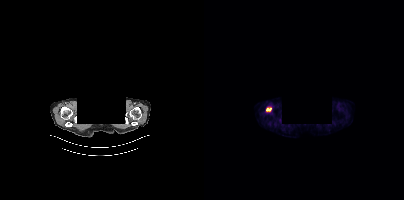
{"modality":"PSMA PET/CT","view":"axial","tracer":"18F-PSMA","image_size":[404,200],"boxes_on":"pet_panel","coord_format":"x0,y0,x1,y1","redaction":"privacy mask over head","lesion_bboxes":[[266,108,271,111]]}